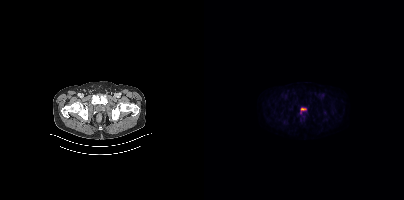
{"modality":"PSMA PET/CT","view":"axial","tracer":"[18F]PSMA-1007","image_size":[404,200],"boxes_on":"pet_panel","coord_format":"x0,y0,x1,y1","lesion_bboxes":[],"small_foci_centers":[[301,113]]}